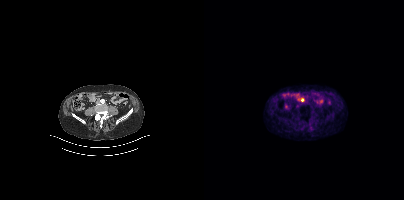
Technique: Left: CT. Right: PSMA PET, same axial level, 68Ga-PSMA tracer. acquired on Siemens Biograph mCT Flow 20. slice 136 of 405.
Findings: Coordinates are pixels of the whole 404×200 image, on the PET (right) panel. Small PSMA-avid focus (2 to 4 PET voxels across) near (center x, center y): (302, 99).